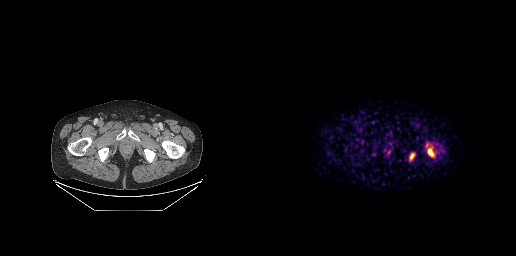
{"modality":"PSMA PET/CT","view":"axial","tracer":"68Ga-PSMA","image_size":[516,256],"boxes_on":"pet_panel","coord_format":"x0,y0,x1,y1","lesion_bboxes":[[428,149,433,156]]}